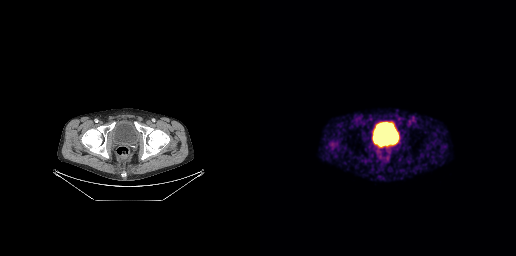
Two-panel axial: CT | PSMA PET, [68Ga]Ga-PSMA-11 tracer. Acquired on GE Discovery 690. PET matrix 256×256, 2.7 mm in-plane voxel size. Only PSMA-avid lesion pieces thinner than 2 PET voxels on this slice (not listed).